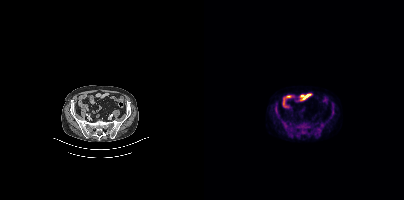
Left: CT. Right: PSMA PET, same axial level, [18F]PSMA-1007 tracer. Slice 127 of 452. PET matrix 200×200, 4.1 mm in-plane voxel size.
Coordinates are pixels of the whole 404×200 image, on the PET (right) panel. PSMA-avid tumor lesion bounding boxes:
| # | x0 | y0 | x1 | y1 |
|---|---|---|---|---|
| 1 | 275 | 103 | 279 | 116 |
| 2 | 332 | 104 | 334 | 114 |
| 3 | 301 | 131 | 306 | 133 |
Small PSMA-avid focus (2 to 4 PET voxels across) near (center x, center y): (284, 122).